Two-panel axial: CT | PSMA PET, [68Ga]Ga-PSMA-11 tracer. Acquired on GE Discovery 690. PET matrix 256×256, 2.7 mm in-plane voxel size.
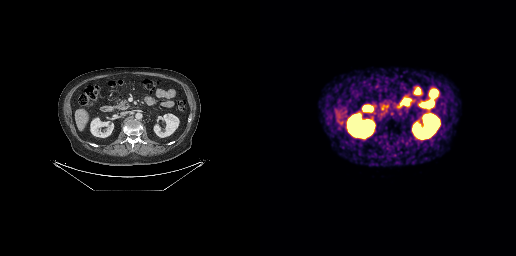
No tumor lesions annotated on this slice.